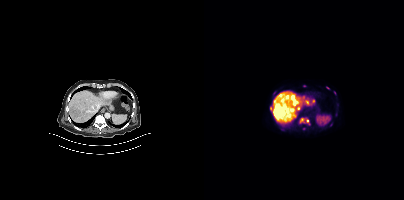
{"modality":"PSMA PET/CT","view":"axial","tracer":"18F","image_size":[404,200],"boxes_on":"pet_panel","coord_format":"x0,y0,x1,y1","partial":true,"lesion_bboxes":[],"small_foci_centers":[[303,119],[270,109],[307,120],[327,87]]}